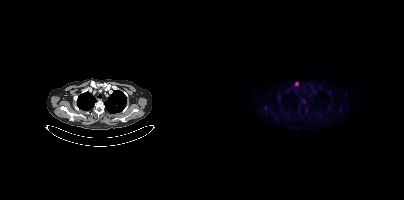
{"modality":"PSMA PET/CT","view":"axial","tracer":"18F","image_size":[404,200],"boxes_on":"pet_panel","coord_format":"x0,y0,x1,y1","partial":true,"lesion_bboxes":[[295,82,298,86]]}